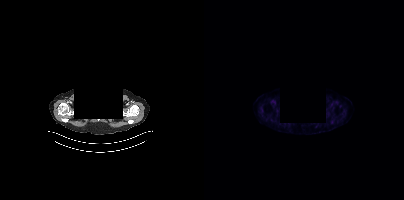
Findings: No tumor lesions annotated on this slice.
- de-identified by setting a box covering the face to black before release
- Two-panel axial: CT | PSMA PET, 18F tracer
- slice 306 of 356
- PET matrix 200×200, 4.1 mm in-plane voxel size